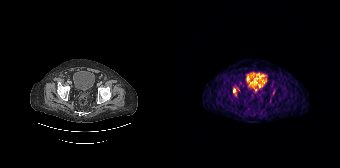
Left: CT. Right: PSMA PET, same axial level, 68Ga-PSMA tracer. Slice position z = -1526 mm. Coordinates are pixels of the whole 340×168 image, on the PET (right) panel. Small PSMA-avid focus (2 to 4 PET voxels across) near (center x, center y): (234, 90).